- Paired axial CT (left) and PSMA PET (right), 18F-PSMA tracer
- acquired on Siemens Biograph mCT Flow 20
- slice 87 of 411
- PET matrix 200×200, 4.1 mm in-plane voxel size
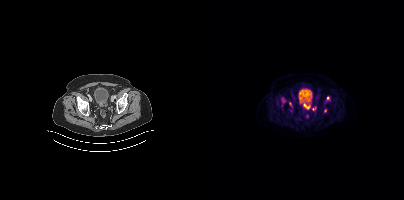
Findings: Coordinates are pixels of the whole 404×200 image, on the PET (right) panel. (showing 5 of 7 foci) PSMA-avid tumor lesion bounding box (x0, y0)-(x1, y1): (303, 103)-(310, 108). Small PSMA-avid foci (2 to 4 PET voxels across) near (center x, center y): (290, 103); (325, 110); (328, 98); (313, 108).